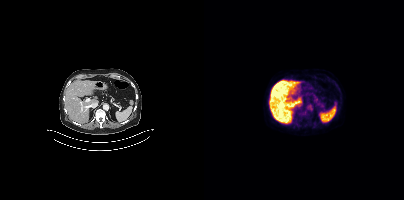
- Two-panel axial: CT | PSMA PET, [18F]PSMA-1007 tracer
- slice position z = -1372 mm
Findings: No tumor lesions annotated on this slice.